Two-panel axial: CT | PSMA PET, [18F]PSMA-1007 tracer. Slice 188 of 263.
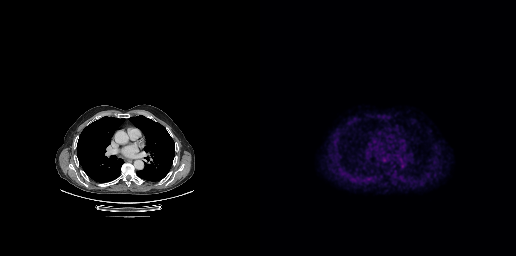
Coordinates are pixels of the whole 516×256 image, on the PET (right) panel. Small PSMA-avid focus (2 to 4 PET voxels across) near (center x, center y): (388, 173).